modality: PSMA PET/CT | tracer: 68Ga-PSMA | view: axial | PET matrix: 168×168
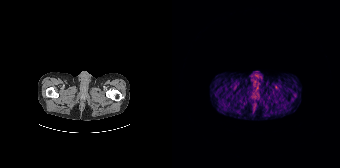
Negative for PSMA-avid disease on this slice.